Paired axial CT (left) and PSMA PET (right), 18F-PSMA tracer. Acquired on Siemens Biograph mCT Flow 20. Slice 49 of 411.
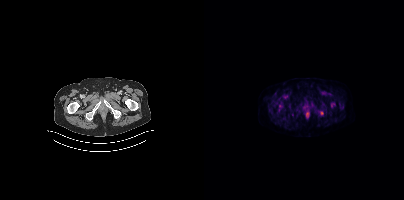
Coordinates are pixels of the whole 404×200 image, on the PET (right) panel. PSMA-avid tumor lesion bounding boxes:
| # | x0 | y0 | x1 | y1 |
|---|---|---|---|---|
| 1 | 331 | 103 | 335 | 106 |
Small PSMA-avid focus (2 to 4 PET voxels across) near (center x, center y): (321, 112).